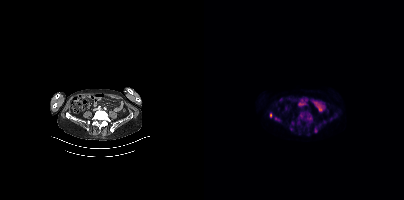
Coordinates are pixels of the whole 404×200 image, on the PET (right) panel. PSMA-avid tumor lesion bounding boxes (x0,y0,x1,y1): [305,115,312,122], [314,127,317,132], [270,113,272,117], [275,117,279,120]. Small PSMA-avid foci (2 to 4 PET voxels across) near (center x, center y): (293, 123), (299, 117).